Technique: Left: CT. Right: PSMA PET, same axial level, [18F]PSMA-1007 tracer. acquired on GE Discovery 690. slice position z = -549 mm.
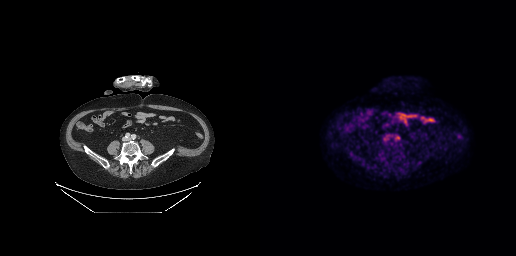
Findings: Coordinates are pixels of the whole 516×256 image, on the PET (right) panel. Small PSMA-avid focus (2 to 4 PET voxels across) near (center x, center y): (397, 137).